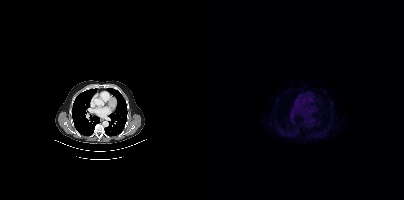
{"modality":"PSMA PET/CT","view":"axial","tracer":"18F-PSMA","image_size":[404,200],"boxes_on":"pet_panel","coord_format":"x0,y0,x1,y1","psma_avid_lesions":false}